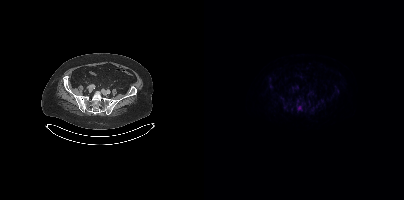
Coordinates are pixels of the whole 404×200 image, on the PET (right) panel. PSMA-avid tumor lesion bounding box (x0,y0,x1,y1): [297,106,301,109]. Paired axial CT (left) and PSMA PET (right), 18F-PSMA tracer. Acquired on Siemens Biograph mCT Flow 20. PET matrix 200×200, 4.1 mm in-plane voxel size.